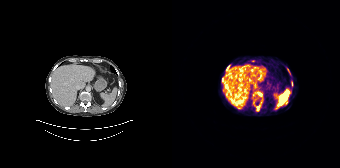
{"modality":"PSMA PET/CT","view":"axial","tracer":"[68Ga]Ga-PSMA-11","image_size":[340,168],"boxes_on":"pet_panel","coord_format":"x0,y0,x1,y1","partial":true,"lesion_bboxes":[[257,106,259,110],[226,65,229,69]],"small_foci_centers":[[259,93],[222,78]]}